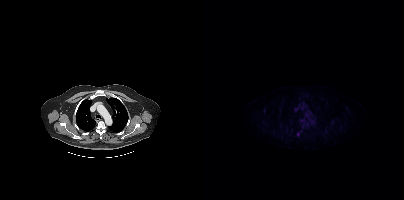
Findings: Only PSMA-avid lesion pieces thinner than 2 PET voxels on this slice (not listed).
- Paired axial CT (left) and PSMA PET (right), 18F-PSMA tracer
- acquired on Siemens Biograph mCT Flow 20
- PET matrix 200×200, 4.1 mm in-plane voxel size